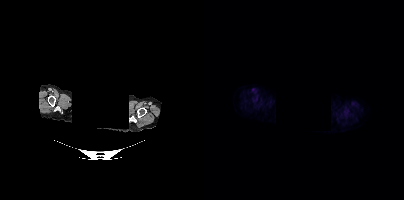
Negative for PSMA-avid disease on this slice.
Any black rectangle over the head is a privacy mask, not anatomy.